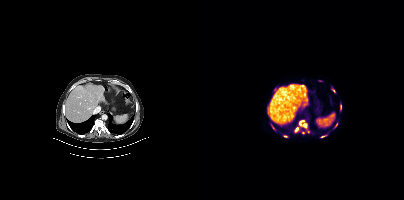
Findings: Coordinates are pixels of the whole 404×200 image, on the PET (right) panel. (showing 7 of 12 foci) PSMA-avid tumor lesion bounding box (x0, y0)-(x1, y1): (299, 120)-(303, 125). Small PSMA-avid foci (2 to 4 PET voxels across) near (center x, center y): (304, 125); (296, 129); (285, 136); (273, 127); (336, 124); (322, 136).
Technique: Left: CT. Right: PSMA PET, same axial level, [18F]PSMA-1007 tracer. PET matrix 200×200, 4.1 mm in-plane voxel size.